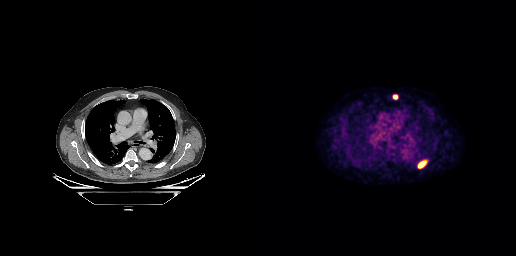
Findings: Coordinates are pixels of the whole 516×256 image, on the PET (right) panel. PSMA-avid tumor lesion bounding boxes (x1, y1, x2, y2): x1=417 y1=160 x2=427 y2=168 / x1=393 y1=94 x2=398 y2=99.
- Left: CT. Right: PSMA PET, same axial level, 18F-PSMA tracer